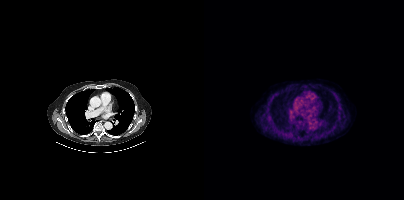
{"modality":"PSMA PET/CT","view":"axial","tracer":"18F","image_size":[404,200],"boxes_on":"pet_panel","coord_format":"x0,y0,x1,y1","psma_avid_lesions":false}